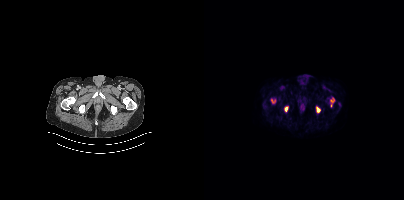
Findings: Coordinates are pixels of the whole 404×200 image, on the PET (right) panel. (showing 4 of 5 foci) PSMA-avid tumor lesion bounding boxes (x0,y0,x1,y1): [316,107,320,112] [271,99,275,103] [330,98,334,102] [285,107,287,111].
- Two-panel axial: CT | PSMA PET, [18F]PSMA-1007 tracer
- acquired on Siemens Biograph mCT Flow 20
- slice 63 of 429
- PET matrix 200×200, 4.1 mm in-plane voxel size